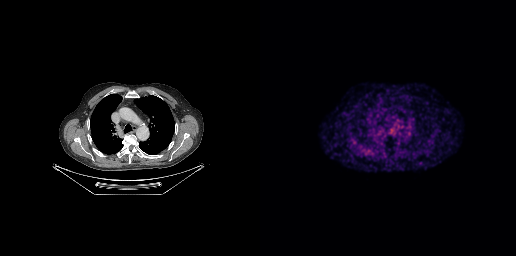
modality: PSMA PET/CT | tracer: [68Ga]Ga-PSMA-11 | view: axial
This slice has no annotated PSMA-avid lesion.